- Paired axial CT (left) and PSMA PET (right), [18F]PSMA-1007 tracer
- slice 333 of 448
- PET matrix 200×200, 4.1 mm in-plane voxel size
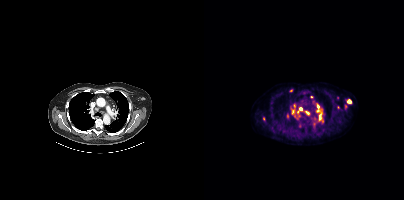
Findings: Coordinates are pixels of the whole 404×200 image, on the PET (right) panel. (showing 11 of 15 foci) PSMA-avid tumor lesion bounding boxes (x0, y0)-(x1, y1): (292, 104)-(300, 118) / (316, 103)-(323, 122) / (304, 110)-(309, 114). Small PSMA-avid foci (2 to 4 PET voxels across) near (center x, center y): (314, 123) / (291, 90) / (287, 116) / (263, 118) / (349, 101) / (311, 96) / (300, 108) / (337, 97).